- Paired axial CT (left) and PSMA PET (right), 18F-PSMA tracer
- acquired on Siemens Biograph mCT Flow 20
- PET matrix 200×200, 4.1 mm in-plane voxel size
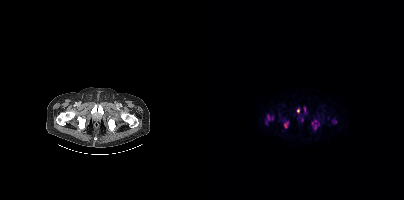
Findings: Coordinates are pixels of the whole 404×200 image, on the PET (right) panel. PSMA-avid tumor lesion bounding boxes (x0,y0,x1,y1): [266,114,273,121], [284,121,288,127], [332,119,336,123], [314,125,316,129]. Small PSMA-avid foci (2 to 4 PET voxels across) near (center x, center y): (298, 110), (304, 109), (302, 120), (312, 123), (315, 120).